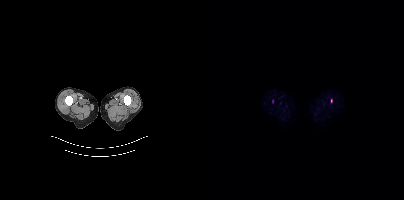
Findings: Coordinates are pixels of the whole 404×200 image, on the PET (right) panel. Small PSMA-avid foci (2 to 4 PET voxels across) near (center x, center y): (331, 100), (272, 101).
- Left: CT. Right: PSMA PET, same axial level, 18F tracer